Face de-identified by blanking a block of the head.
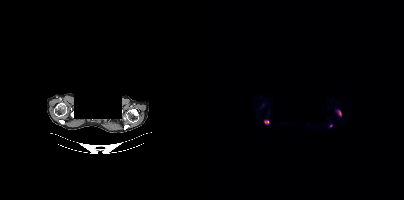
Coordinates are pixels of the whole 404×200 image, on the PET (right) panel. PSMA-avid tumor lesion bounding boxes (x0,y0,x1,y1): [336,109,341,116]; [264,120,269,124]. Small PSMA-avid focus (2 to 4 PET voxels across) near (center x, center y): (330, 125).